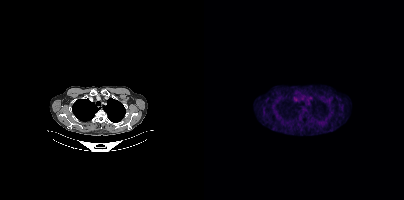
No tumor lesions annotated on this slice.